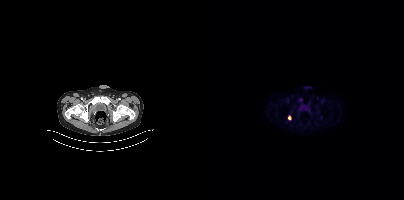
modality: PSMA PET/CT | tracer: 18F-PSMA | view: axial | PET matrix: 200×200
Coordinates are pixels of the whole 404×200 image, on the PET (right) panel. Small PSMA-avid focus (2 to 4 PET voxels across) near (center x, center y): (289, 117).